Paired axial CT (left) and PSMA PET (right), [18F]PSMA-1007 tracer. Acquired on Siemens Biograph mCT Flow 20. Slice 316 of 435.
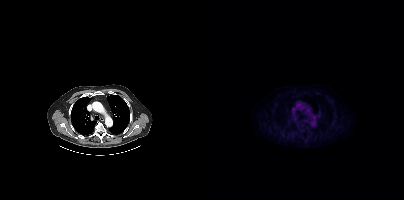
No PSMA-avid tumor lesions on this slice.